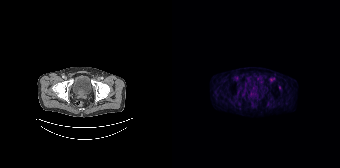
Technique: Two-panel axial: CT | PSMA PET, [18F]PSMA-1007 tracer. slice 33 of 135.
Findings: Coordinates are pixels of the whole 340×168 image, on the PET (right) panel. Small PSMA-avid focus (2 to 4 PET voxels across) near (center x, center y): (279, 87).